- Paired axial CT (left) and PSMA PET (right), [18F]PSMA-1007 tracer
- slice position z = -1177 mm
- PET matrix 200×200, 4.1 mm in-plane voxel size
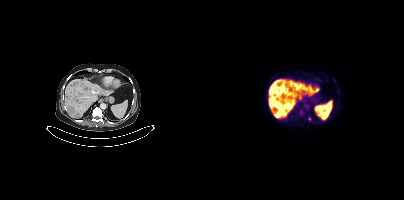
Findings: Coordinates are pixels of the whole 404×200 image, on the PET (right) panel. PSMA-avid tumor lesion bounding boxes (x0, y0)-(x1, y1): (276, 82)-(281, 87) / (269, 89)-(273, 94) / (277, 111)-(281, 115) / (299, 110)-(303, 113). Small PSMA-avid focus (2 to 4 PET voxels across) near (center x, center y): (309, 118).